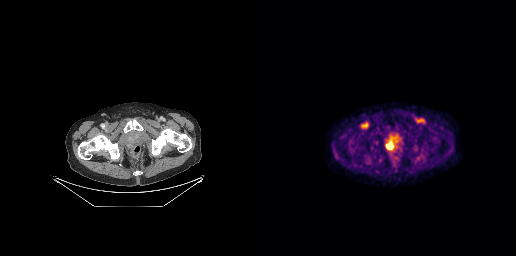
{"modality":"PSMA PET/CT","view":"axial","tracer":"[18F]PSMA-1007","image_size":[516,256],"boxes_on":"pet_panel","coord_format":"x0,y0,x1,y1","lesion_bboxes":[[386,143,392,148]]}